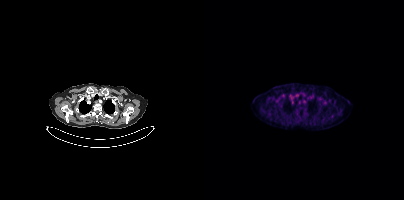
No PSMA-avid tumor lesions on this slice. Left: CT. Right: PSMA PET, same axial level, 18F tracer.